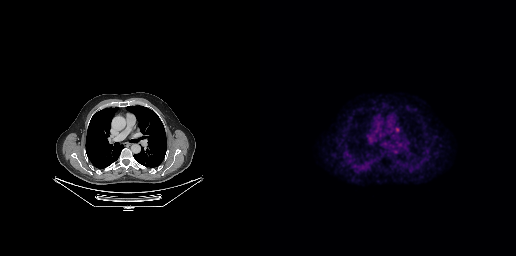
Coordinates are pixels of the whole 516×256 image, on the PET (right) panel. PSMA-avid tumor lesion bounding boxes (x1, y1, x2, y2): x1=394 y1=127 x2=400 y2=133 / x1=368 y1=136 x2=373 y2=142.